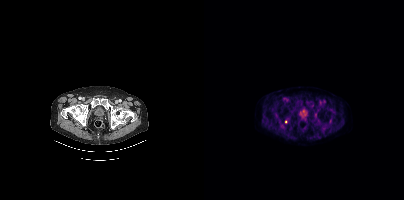
Coordinates are pixels of the whole 404×200 image, on the PET (right) panel. Small PSMA-avid focus (2 to 4 PET voxels across) near (center x, center y): (285, 121). Paired axial CT (left) and PSMA PET (right), 18F-PSMA tracer. PET matrix 200×200, 4.1 mm in-plane voxel size.